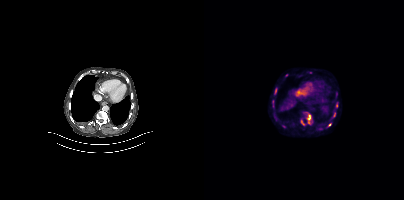
Technique: Paired axial CT (left) and PSMA PET (right), [18F]PSMA-1007 tracer.
Findings: Coordinates are pixels of the whole 404×200 image, on the PET (right) panel. (showing 10 of 12 foci) PSMA-avid tumor lesion bounding boxes (x1, y1, x2, y2): x1=302 y1=111 x2=312 y2=124 / x1=300 y1=120 x2=304 y2=126 / x1=335 y1=102 x2=338 y2=107 / x1=333 y1=112 x2=335 y2=117 / x1=308 y1=71 x2=312 y2=73 / x1=327 y1=123 x2=331 y2=127 / x1=275 y1=88 x2=276 y2=93 / x1=273 y1=110 x2=274 y2=114. Small PSMA-avid foci (2 to 4 PET voxels across) near (center x, center y): (286, 75) / (336, 93).